Technique: Paired axial CT (left) and PSMA PET (right), 18F tracer. slice 68 of 421. PET matrix 200×200, 4.1 mm in-plane voxel size.
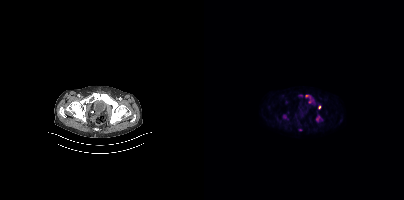
Findings: Coordinates are pixels of the whole 404×200 image, on the PET (right) panel. (showing 4 of 5 foci) PSMA-avid tumor lesion bounding boxes (x1, y1, x2, y2): x1=316 y1=115 x2=321 y2=121 | x1=318 y1=105 x2=320 y2=109. Small PSMA-avid foci (2 to 4 PET voxels across) near (center x, center y): (306, 96) | (309, 101).